modality: PSMA PET/CT | tracer: 18F | view: axial
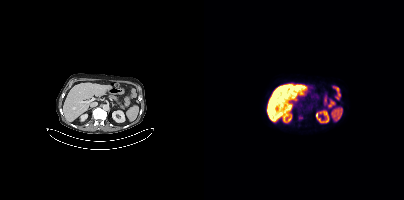
Coordinates are pixels of the whole 404×200 image, on the PET (right) panel. Small PSMA-avid focus (2 to 4 PET voxels across) near (center x, center y): (300, 117).